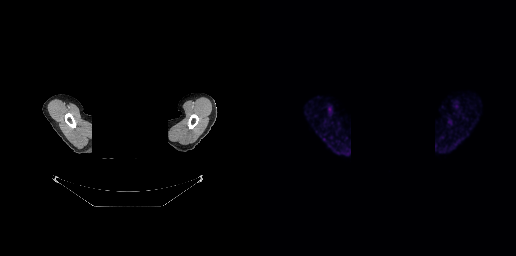
A rectangular block over the head has been blanked out for de-identification. Two-panel axial: CT | PSMA PET, 68Ga tracer. Slice 244 of 263. Negative for PSMA-avid disease on this slice.